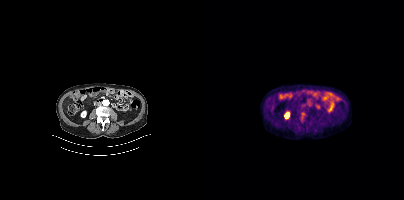
Negative for PSMA-avid disease on this slice. Two-panel axial: CT | PSMA PET, 18F tracer. Slice 165 of 397.